Technique: Two-panel axial: CT | PSMA PET, [18F]PSMA-1007 tracer. acquired on Siemens Biograph mCT Flow 20. slice 121 of 427. PET matrix 200×200, 4.1 mm in-plane voxel size.
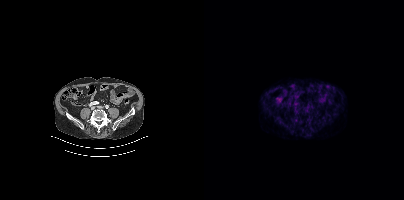
Findings: No PSMA-avid tumor lesions on this slice.